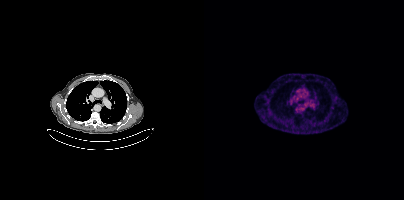
Technique: Two-panel axial: CT | PSMA PET, [68Ga]Ga-PSMA-11 tracer.
Findings: This slice has no annotated PSMA-avid lesion.